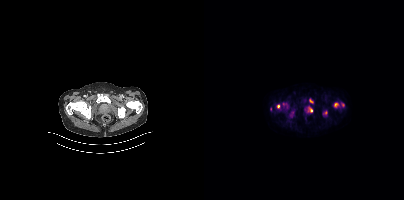
Findings: Coordinates are pixels of the whole 404×200 image, on the PET (right) panel. (showing 9 of 10 foci) PSMA-avid tumor lesion bounding boxes (x0, y0)-(x1, y1): (289, 113)-(293, 117) / (334, 103)-(338, 107) / (309, 99)-(313, 103) / (277, 105)-(280, 109) / (309, 108)-(312, 112). Small PSMA-avid foci (2 to 4 PET voxels across) near (center x, center y): (343, 105) / (325, 112) / (283, 105) / (270, 109).
Technique: Left: CT. Right: PSMA PET, same axial level, [18F]PSMA-1007 tracer. acquired on Siemens Biograph mCT Flow 20. slice 66 of 413.